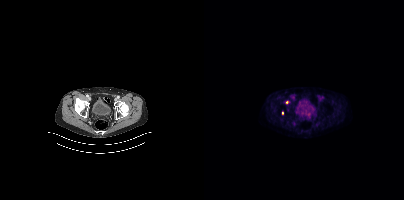
Coordinates are pixels of the whole 404×200 image, on the PET (right) panel. Small PSMA-avid foci (2 to 4 PET voxels across) near (center x, center y): (282, 113) / (287, 102).
modality: PSMA PET/CT | tracer: [18F]PSMA-1007 | view: axial | PET matrix: 200×200